Left: CT. Right: PSMA PET, same axial level, 18F-PSMA tracer. Acquired on Siemens Biograph mCT Flow 20.
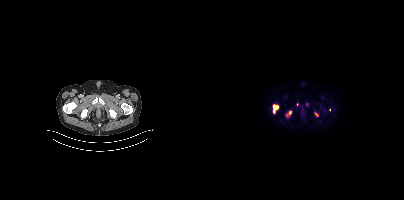
Coordinates are pixels of the whole 404×200 image, on the PET (right) panel. PSMA-avid tumor lesion bounding boxes (partial; 1 more focus not listed):
| # | x0 | y0 | x1 | y1 |
|---|---|---|---|---|
| 1 | 273 | 104 | 278 | 113 |
| 2 | 286 | 111 | 291 | 116 |
| 3 | 314 | 112 | 318 | 116 |
Small PSMA-avid focus (2 to 4 PET voxels across) near (center x, center y): (329, 109).